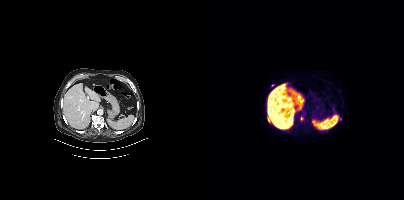
Paired axial CT (left) and PSMA PET (right), [18F]PSMA-1007 tracer. Acquired on Siemens Biograph mCT Flow 20. Slice 259 of 450. Coordinates are pixels of the whole 404×200 image, on the PET (right) panel. Small PSMA-avid foci (2 to 4 PET voxels across) near (center x, center y): (301, 118) | (272, 85).